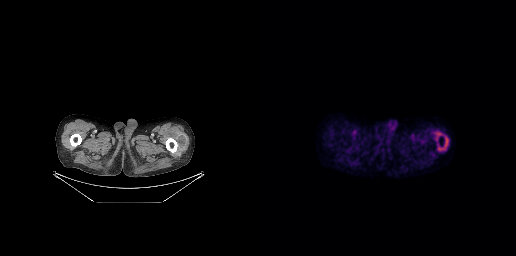
modality: PSMA PET/CT | tracer: 18F | view: axial
This slice has no annotated PSMA-avid lesion.